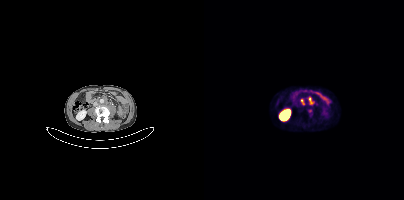
Coordinates are pixels of the whole 404×200 image, on the PET (right) panel. (showing 2 of 3 foci) PSMA-avid tumor lesion bounding boxes (x0,y0,x1,y1): [308,97,313,104] [301,99,304,104]. Left: CT. Right: PSMA PET, same axial level, [68Ga]Ga-PSMA-11 tracer.